modality: PSMA PET/CT | tracer: 18F | view: axial | redaction: head region blanked (face removed)
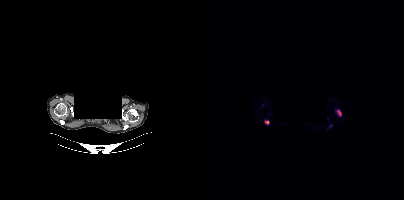
Coordinates are pixels of the whole 404×200 image, on the PET (right) panel. PSMA-avid tumor lesion bounding boxes (x0,y0,x1,y1): [335,109,341,116] [264,120,269,124].